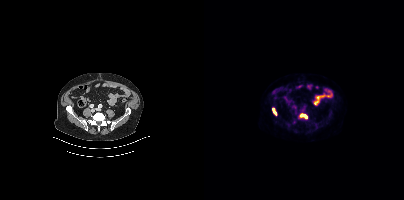
Coordinates are pixels of the whole 404×200 image, on the PET (right) panel. PSMA-avid tumor lesion bounding boxes (x0,y0,x1,y1): [300,113,307,118] [272,108,276,115]. Two-panel axial: CT | PSMA PET, 18F-PSMA tracer.